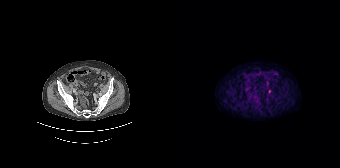
No PSMA-avid tumor lesions on this slice. Two-panel axial: CT | PSMA PET, 68Ga tracer. Slice position z = -1370 mm.